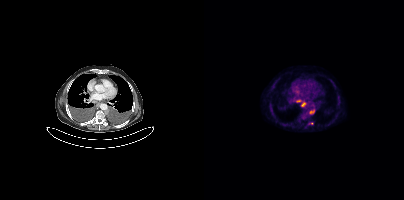
modality: PSMA PET/CT | tracer: 18F | view: axial | PET matrix: 200×200
Coordinates are pixels of the whole 404×200 image, on the PET (right) panel. (showing 3 of 4 foci) PSMA-avid tumor lesion bounding boxes (x0,y0,x1,y1): [309,110,312,114]; [301,103,305,106]. Small PSMA-avid focus (2 to 4 PET voxels across) near (center x, center y): (298, 100).